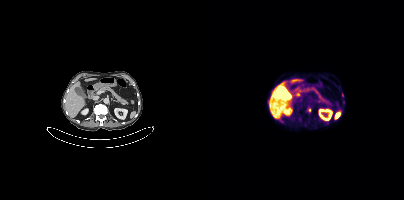
{"modality":"PSMA PET/CT","view":"axial","tracer":"18F-PSMA","image_size":[404,200],"boxes_on":"pet_panel","coord_format":"x0,y0,x1,y1","partial":true,"lesion_bboxes":[],"small_foci_centers":[[342,94],[309,110]]}